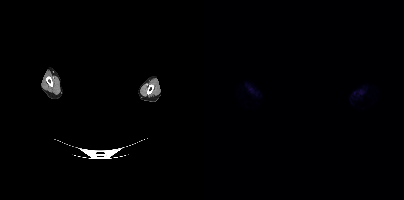
Findings: No PSMA-avid tumor lesions on this slice.
Technique: Two-panel axial: CT | PSMA PET, 18F-PSMA tracer. PET matrix 200×200, 4.1 mm in-plane voxel size.
Note: The head region is masked for de-identification.